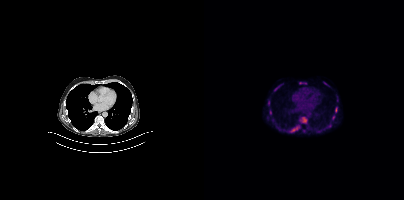
modality: PSMA PET/CT | tracer: 18F | view: axial | PET matrix: 200×200
Coordinates are pixels of the whole 404×200 image, on the PET (right) panel. PSMA-avid tumor lesion bounding boxes (x0, y0)-(x1, y1): (299, 117)-(307, 123); (290, 125)-(299, 132); (299, 82)-(306, 84); (335, 107)-(337, 112); (332, 115)-(334, 119); (274, 86)-(278, 90); (268, 101)-(269, 105).